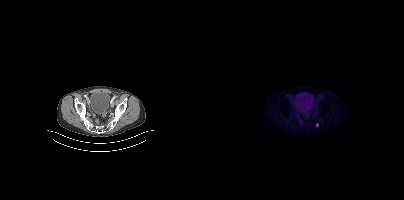
modality: PSMA PET/CT | tracer: [18F]PSMA-1007 | view: axial
Only PSMA-avid lesion pieces thinner than 2 PET voxels on this slice (not listed).